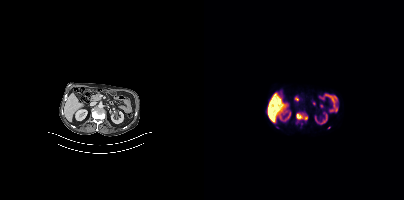
Left: CT. Right: PSMA PET, same axial level, 18F tracer. Acquired on Siemens Biograph mCT Flow 20. Slice 186 of 387.
Coordinates are pixels of the whole 404×200 image, on the PET (right) panel. PSMA-avid tumor lesion bounding boxes (partial; 1 more focus not listed):
| # | x0 | y0 | x1 | y1 |
|---|---|---|---|---|
| 1 | 296 | 114 | 302 | 119 |
Small PSMA-avid foci (2 to 4 PET voxels across) near (center x, center y): (305, 118); (329, 127).